- Two-panel axial: CT | PSMA PET, [18F]PSMA-1007 tracer
- slice 232 of 393
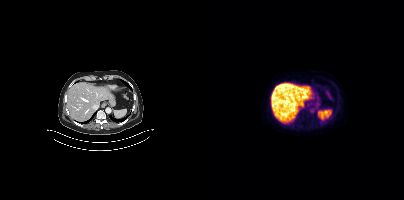
Findings: No tumor lesions annotated on this slice.